Technique: Paired axial CT (left) and PSMA PET (right), 18F tracer. acquired on Siemens Biograph mCT Flow 20. PET matrix 200×200, 4.1 mm in-plane voxel size.
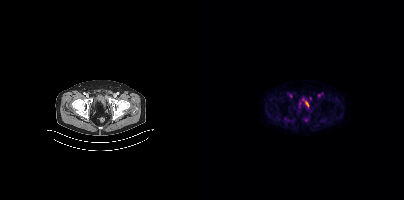
Findings: Coordinates are pixels of the whole 404×200 image, on the PET (right) panel. PSMA-avid tumor lesion bounding boxes (x0, y0)-(x1, y1): (284, 117)-(291, 122) / (322, 118)-(326, 121).